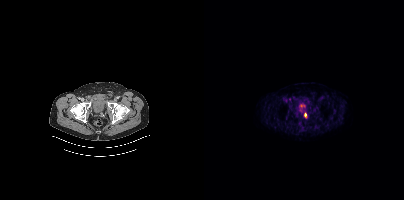
Left: CT. Right: PSMA PET, same axial level, 18F tracer. Coordinates are pixels of the whole 404×200 image, on the PET (right) panel. Small PSMA-avid focus (2 to 4 PET voxels across) near (center x, center y): (305, 114).